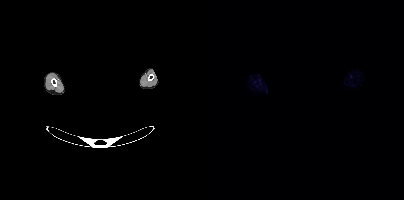
Paired axial CT (left) and PSMA PET (right), 18F-PSMA tracer. Slice 399 of 403. An anonymization step blacked out a rectangle over the head in this scan. Negative for PSMA-avid disease on this slice.